Technique: Left: CT. Right: PSMA PET, same axial level, [18F]PSMA-1007 tracer.
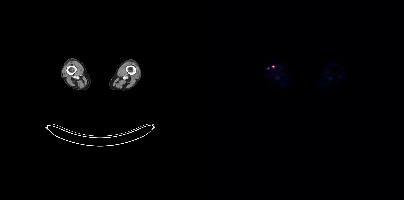
Findings: Coordinates are pixels of the whole 404×200 image, on the PET (right) panel. (showing 1 of 2 foci) Small PSMA-avid focus (2 to 4 PET voxels across) near (center x, center y): (272, 66).